- Two-panel axial: CT | PSMA PET, 18F tracer
- acquired on Siemens Biograph mCT Flow 20
- slice position z = -838 mm
- PET matrix 200×200, 4.1 mm in-plane voxel size
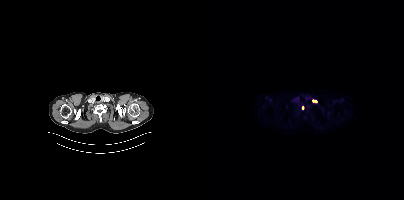
Findings: Coordinates are pixels of the whole 404×200 image, on the PET (right) panel. Small PSMA-avid foci (2 to 4 PET voxels across) near (center x, center y): (314, 101); (302, 107).